Two-panel axial: CT | PSMA PET, [68Ga]Ga-PSMA-11 tracer.
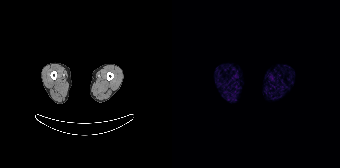
This slice has no annotated PSMA-avid lesion.